Two-panel axial: CT | PSMA PET, 18F tracer.
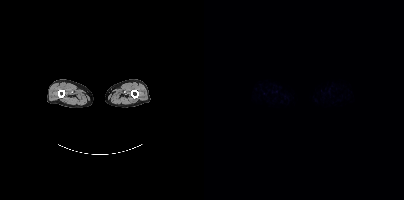
No PSMA-avid tumor lesions on this slice.